- Paired axial CT (left) and PSMA PET (right), 68Ga tracer
- slice 128 of 385
- PET matrix 200×200, 4.1 mm in-plane voxel size
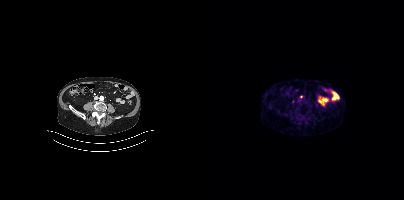
Findings: Coordinates are pixels of the whole 404×200 image, on the PET (right) panel. Small PSMA-avid focus (2 to 4 PET voxels across) near (center x, center y): (301, 96).